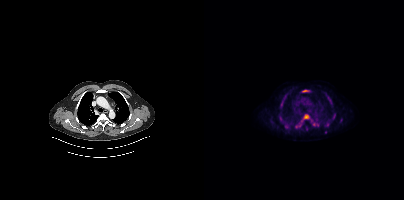
- Paired axial CT (left) and PSMA PET (right), 18F-PSMA tracer
- slice 284 of 395
Findings: Coordinates are pixels of the whole 404×200 image, on the PET (right) panel. (showing 9 of 10 foci) PSMA-avid tumor lesion bounding boxes (x0, y0)-(x1, y1): (301, 115)-(308, 122) / (284, 124)-(288, 128) / (328, 98)-(331, 103) / (297, 123)-(301, 126) / (313, 123)-(317, 125) / (281, 101)-(282, 106). Small PSMA-avid foci (2 to 4 PET voxels across) near (center x, center y): (333, 117) / (325, 132) / (311, 120).